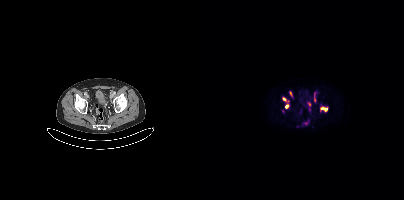
Coordinates are pixels of the whole 404×200 image, on the PET (right) panel. (showing 7 of 8 foci) PSMA-avid tumor lesion bounding boxes (x0,y0,x1,y1): [314,93,315,101] [285,104,288,108] [320,107,324,109]. Small PSMA-avid foci (2 to 4 PET voxels across) near (center x, center y): (291, 93) (284, 98) (326, 110) (288, 100).
modality: PSMA PET/CT | tracer: 18F-PSMA | view: axial